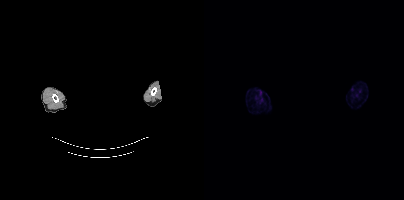
{"modality":"PSMA PET/CT","view":"axial","tracer":"18F-PSMA","image_size":[404,200],"boxes_on":"pet_panel","coord_format":"x0,y0,x1,y1","redaction":"head region blacked out before release","psma_avid_lesions":false}